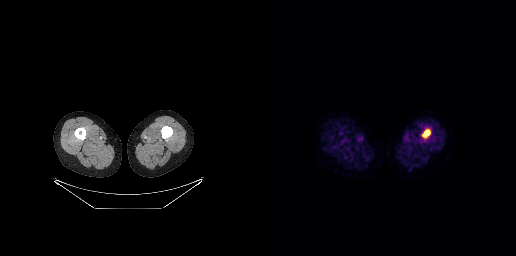
{"modality":"PSMA PET/CT","view":"axial","tracer":"18F","image_size":[516,256],"boxes_on":"pet_panel","coord_format":"x0,y0,x1,y1","lesion_bboxes":[[423,130,429,136]]}